The head region is masked for de-identification.
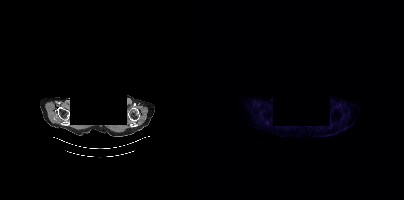
No tumor lesions annotated on this slice.